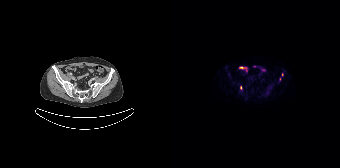
Technique: Left: CT. Right: PSMA PET, same axial level, [18F]PSMA-1007 tracer. acquired on Siemens Biograph 64-4R TruePoint.
Findings: Coordinates are pixels of the whole 340×168 image, on the PET (right) panel. (showing 2 of 3 foci) Small PSMA-avid foci (2 to 4 PET voxels across) near (center x, center y): (240, 87); (282, 74).